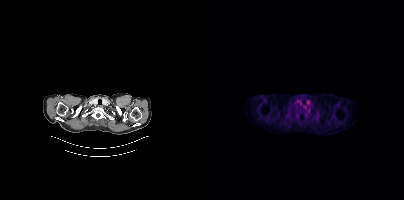
Findings: No tumor lesions annotated on this slice.
- Paired axial CT (left) and PSMA PET (right), 18F-PSMA tracer
- PET matrix 200×200, 4.1 mm in-plane voxel size